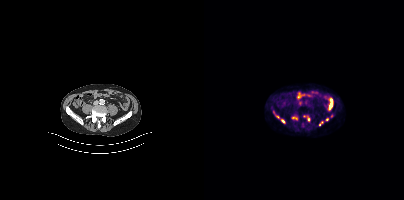
{"modality":"PSMA PET/CT","view":"axial","tracer":"18F-PSMA","image_size":[404,200],"boxes_on":"pet_panel","coord_format":"x0,y0,x1,y1","partial":true,"lesion_bboxes":[],"small_foci_centers":[[283,121],[308,119],[293,117],[326,119],[319,124],[277,116]]}